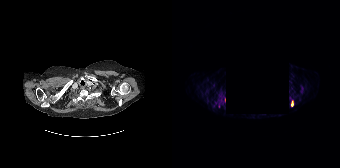
Coordinates are pixels of the whole 340×168 image, on the PET (right) panel. (showing 1 of 2 foci) PSMA-avid tumor lesion bounding box (x1, y1, x2, y2): x1=291 y1=100 x2=293 y2=106.
Some pixels were blanked for anonymization.